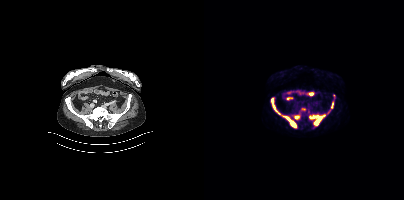
modality: PSMA PET/CT | tracer: [18F]PSMA-1007 | view: axial | PET matrix: 200×200
Coordinates are pixels of the whole 404×200 image, on the PET (right) panel. (showing 6 of 8 foci) PSMA-avid tumor lesion bounding boxes (x1, y1, x2, y2): x1=313 y1=114 x2=325 y2=125 / x1=283 y1=116 x2=296 y2=127 / x1=271 y1=98 x2=281 y2=115 / x1=294 y1=115 x2=299 y2=119 / x1=331 y1=102 x2=333 y2=107. Small PSMA-avid focus (2 to 4 PET voxels across) near (center x, center y): (310, 117).